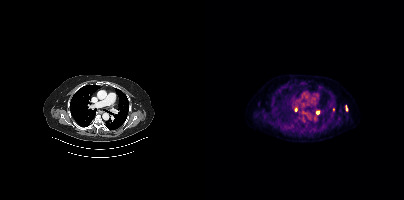
{"modality":"PSMA PET/CT","view":"axial","tracer":"18F-PSMA","image_size":[404,200],"boxes_on":"pet_panel","coord_format":"x0,y0,x1,y1","partial":true,"lesion_bboxes":[],"small_foci_centers":[[317,112],[295,109],[346,107]]}